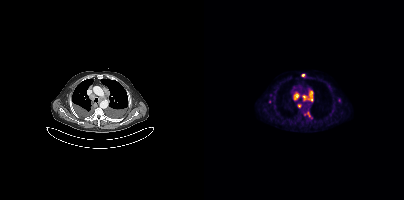
Findings: Coordinates are pixels of the whole 404×200 image, on the PET (right) panel. PSMA-avid tumor lesion bounding boxes (x0, y0)-(x1, y1): (302, 91)-(312, 101); (294, 92)-(299, 99); (308, 112)-(309, 116). Small PSMA-avid foci (2 to 4 PET voxels across) near (center x, center y): (302, 75); (299, 105); (269, 101).
Technique: Left: CT. Right: PSMA PET, same axial level, 18F tracer. slice position z = -449 mm.